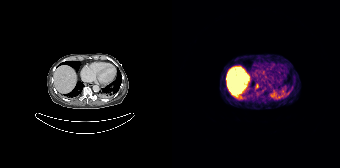
Left: CT. Right: PSMA PET, same axial level, [68Ga]Ga-PSMA-11 tracer. PET matrix 168×168, 4.1 mm in-plane voxel size. Coordinates are pixels of the whole 340×168 image, on the PET (right) panel. PSMA-avid tumor lesion bounding box (x1, y1, x2, y2): x1=255 y1=84 x2=258 y2=88.